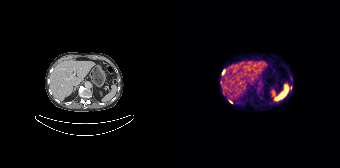
Coordinates are pixels of the whole 340×168 image, on the PET (right) panel. (showing 2 of 3 foci) PSMA-avid tumor lesion bounding box (x0, y0)-(x1, y1): (222, 70)-(224, 74). Small PSMA-avid focus (2 to 4 PET voxels across) near (center x, center y): (230, 101).
modality: PSMA PET/CT | tracer: 68Ga-PSMA | view: axial | PET matrix: 168×168